Two-panel axial: CT | PSMA PET, 18F tracer. Acquired on GE Discovery 690. Slice 184 of 263. PET matrix 256×256, 2.7 mm in-plane voxel size.
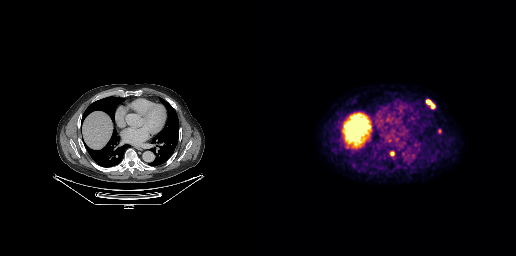
Coordinates are pixels of the whole 516×256 image, on the PET (right) panel. PSMA-avid tumor lesion bounding boxes (x0, y0)-(x1, y1): (426, 99)-(435, 108) | (389, 151)-(394, 156) | (438, 129)-(441, 133).